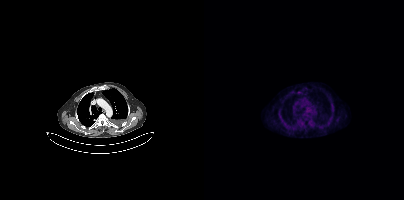
{"modality":"PSMA PET/CT","view":"axial","tracer":"[18F]PSMA-1007","image_size":[404,200],"boxes_on":"pet_panel","coord_format":"x0,y0,x1,y1","psma_avid_lesions":false}